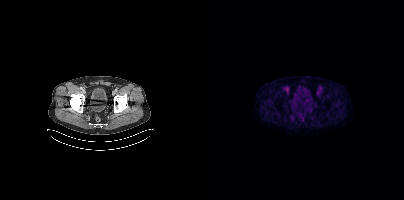
- Paired axial CT (left) and PSMA PET (right), 18F tracer
- acquired on Siemens Biograph mCT Flow 20
- PET matrix 200×200, 4.1 mm in-plane voxel size
Findings: No PSMA-avid tumor lesions on this slice.